Left: CT. Right: PSMA PET, same axial level, 18F tracer.
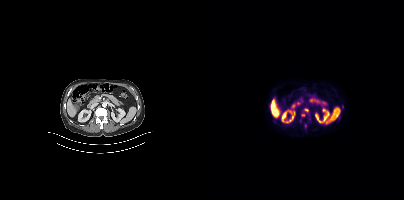
Coordinates are pixels of the whole 404×200 image, on the PET (right) panel. PSMA-avid tumor lesion bounding boxes:
| # | x0 | y0 | x1 | y1 |
|---|---|---|---|---|
| 1 | 304 | 108 | 308 | 112 |
Small PSMA-avid foci (2 to 4 PET voxels across) near (center x, center y): (302, 115); (342, 106); (305, 125).